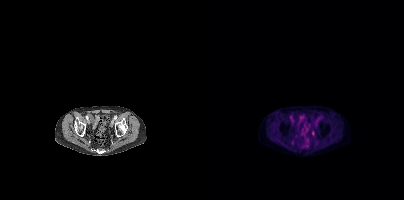
No PSMA-avid tumor lesions on this slice.